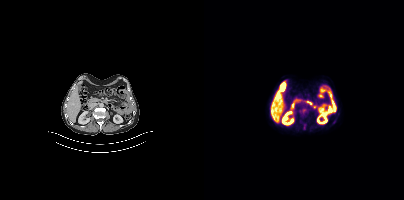
Only PSMA-avid lesion pieces thinner than 2 PET voxels on this slice (not listed).